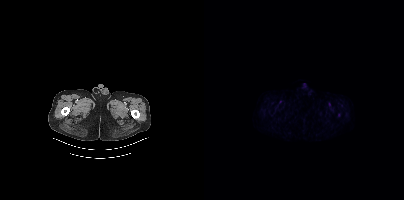
Technique: Left: CT. Right: PSMA PET, same axial level, 18F tracer. acquired on Siemens Biograph mCT Flow 20.
Findings: No PSMA-avid tumor lesions on this slice.